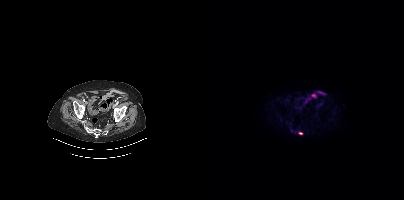
- Two-panel axial: CT | PSMA PET, [18F]PSMA-1007 tracer
- acquired on Siemens Biograph mCT Flow 20
- slice position z = -892 mm
Findings: Coordinates are pixels of the whole 404×200 image, on the PET (right) panel. PSMA-avid tumor lesion bounding box (x0, y0)-(x1, y1): (298, 132)-(303, 134).